Technique: Paired axial CT (left) and PSMA PET (right), 68Ga-PSMA tracer. acquired on Siemens Biograph 64-4R TruePoint. PET matrix 168×168, 4.1 mm in-plane voxel size.
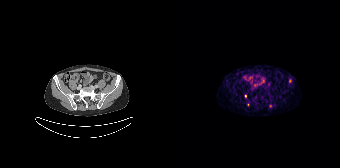
Findings: Coordinates are pixels of the whole 340×168 image, on the PET (right) panel. (showing 3 of 4 foci) Small PSMA-avid foci (2 to 4 PET voxels across) near (center x, center y): (270, 105); (245, 96); (289, 81).